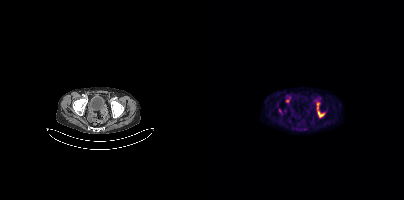
Findings: Coordinates are pixels of the whole 404×200 image, on the PET (right) panel. (showing 1 of 2 foci) PSMA-avid tumor lesion bounding box (x1, y1, x2, y2): x1=317 y1=103 x2=324 y2=117.
Technique: Left: CT. Right: PSMA PET, same axial level, 18F-PSMA tracer.